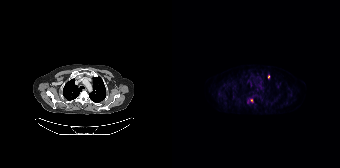
Left: CT. Right: PSMA PET, same axial level, [18F]PSMA-1007 tracer. Acquired on Siemens Biograph 64-4R TruePoint. Slice position z = -772 mm. PET matrix 168×168, 4.1 mm in-plane voxel size. Coordinates are pixels of the whole 340×168 image, on the PET (right) panel. Small PSMA-avid foci (2 to 4 PET voxels across) near (center x, center y): (251, 100); (268, 76); (277, 86).